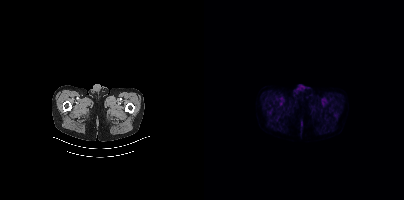
Negative for PSMA-avid disease on this slice.